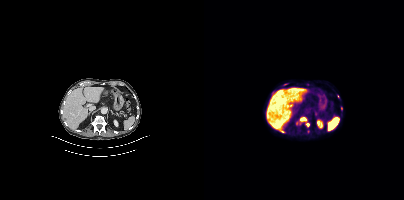
Coordinates are pixels of the whole 404×200 image, on the PET (right) panel. (showing 4 of 5 foci) PSMA-avid tumor lesion bounding box (x0,y0,x1,y1): [300,117,306,120]. Small PSMA-avid foci (2 to 4 PET voxels across) near (center x, center y): (307, 124) (341, 108) (283, 131).
modality: PSMA PET/CT | tracer: [18F]PSMA-1007 | view: axial